- Two-panel axial: CT | PSMA PET, [18F]PSMA-1007 tracer
- PET matrix 200×200, 4.1 mm in-plane voxel size
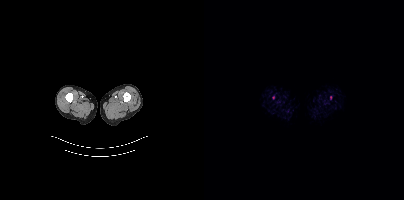
Findings: Coordinates are pixels of the whole 404×200 image, on the PET (right) panel. Small PSMA-avid foci (2 to 4 PET voxels across) near (center x, center y): (273, 97); (330, 97).